Technique: Paired axial CT (left) and PSMA PET (right), 18F tracer. slice 219 of 429.
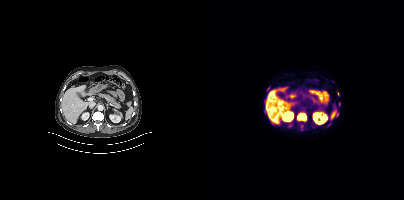
Findings: Coordinates are pixels of the whole 404×200 image, on the PET (right) panel. (showing 3 of 5 foci) PSMA-avid tumor lesion bounding box (x1, y1, x2, y2): x1=297 y1=113 x2=306 y2=121. Small PSMA-avid foci (2 to 4 PET voxels across) near (center x, center y): (337, 114); (338, 93).